Paired axial CT (left) and PSMA PET (right), 18F-PSMA tracer. Slice 9 of 407.
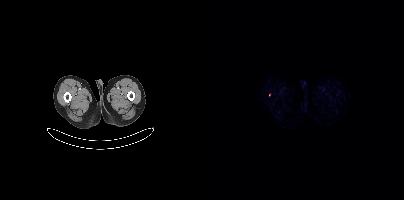
Coordinates are pixels of the whole 404×200 image, on the PET (right) panel. Small PSMA-avid focus (2 to 4 PET voxels across) near (center x, center y): (269, 95).